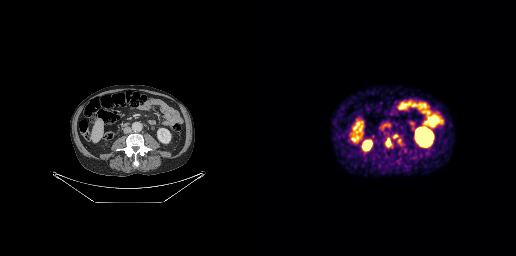
{"modality":"PSMA PET/CT","view":"axial","tracer":"68Ga-PSMA","image_size":[516,256],"boxes_on":"pet_panel","coord_format":"x0,y0,x1,y1","lesion_bboxes":[[392,134,402,145],[387,137,392,147]]}